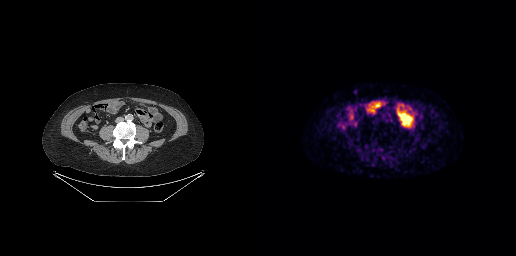
Findings: Negative for PSMA-avid disease on this slice.
- Two-panel axial: CT | PSMA PET, 68Ga-PSMA tracer